modality: PSMA PET/CT | tracer: 18F | view: axial
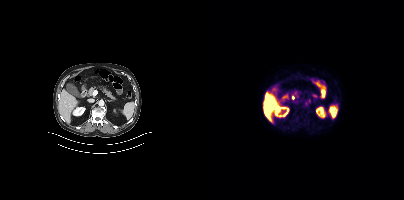
No tumor lesions annotated on this slice.